Left: CT. Right: PSMA PET, same axial level, 68Ga-PSMA tracer. Acquired on Siemens Biograph 64-4R TruePoint. Slice position z = -170 mm.
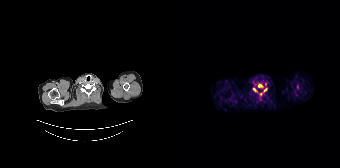
Coordinates are pixels of the whole 340×168 image, on the PET (right) panel. (showing 4 of 5 foci) PSMA-avid tumor lesion bounding box (x0, y0)-(x1, y1): (258, 84)-(262, 87). Small PSMA-avid foci (2 to 4 PET voxels across) near (center x, center y): (254, 89); (265, 89); (260, 93).